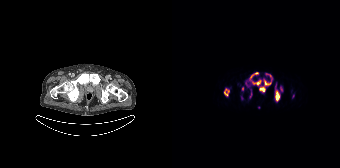
Two-panel axial: CT | PSMA PET, [18F]PSMA-1007 tracer. PET matrix 168×168, 4.1 mm in-plane voxel size.
Coordinates are pixels of the whole 340×168 image, on the PET (right) panel. PSMA-avid tumor lesion bounding boxes (partial; 1 more focus not listed):
| # | x0 | y0 | x1 | y1 |
|---|---|---|---|---|
| 1 | 245 | 72 | 261 | 86 |
| 2 | 263 | 73 | 272 | 86 |
| 3 | 275 | 84 | 280 | 100 |
| 4 | 224 | 88 | 229 | 96 |
| 5 | 280 | 87 | 282 | 91 |
| 6 | 250 | 92 | 251 | 97 |
Small PSMA-avid foci (2 to 4 PET voxels across) near (center x, center y): (293, 95); (242, 88).